Paired axial CT (left) and PSMA PET (right), [18F]PSMA-1007 tracer. Slice 16 of 397.
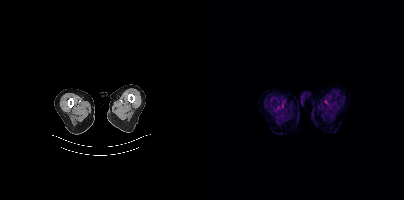
This slice has no annotated PSMA-avid lesion.